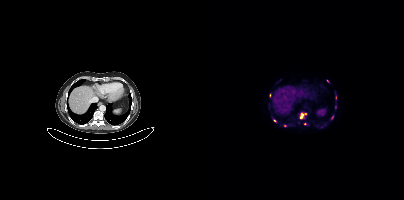
modality: PSMA PET/CT | tracer: [68Ga]Ga-PSMA-11 | view: axial | PET matrix: 200×200
Coordinates are pixels of the whole 404×200 image, on the PET (right) panel. (showing 5 of 10 foci) PSMA-avid tumor lesion bounding box (x1, y1, x2, y2): x1=300 y1=113 x2=306 y2=118. Small PSMA-avid foci (2 to 4 PET voxels across) near (center x, center y): (332, 117) / (305, 123) / (327, 81) / (274, 120).